- Paired axial CT (left) and PSMA PET (right), 18F tracer
- slice 51 of 263
- PET matrix 256×256, 2.7 mm in-plane voxel size
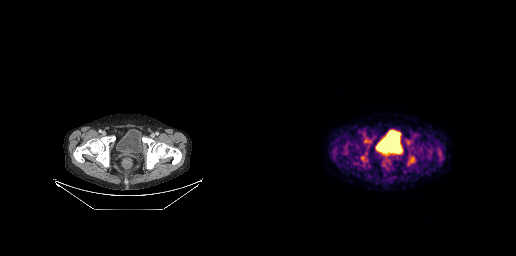
Findings: Coordinates are pixels of the whole 516×256 image, on the PET (right) panel. PSMA-avid tumor lesion bounding boxes (x1, y1, x2, y2): x1=408 y1=156 x2=415 y2=165 | x1=360 y1=155 x2=366 y2=162 | x1=364 y1=139 x2=369 y2=142.